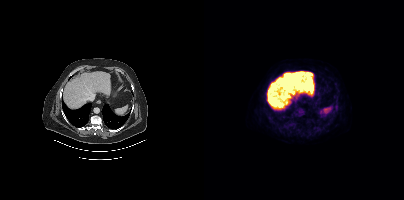
{"image_size":[404,200],"boxes_on":"pet_panel","coord_format":"x0,y0,x1,y1","lesion_bboxes":[],"small_foci_centers":[[336,107]],"modality":"PSMA PET/CT","view":"axial","tracer":"18F"}